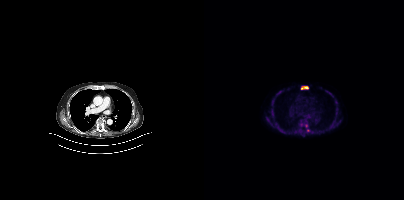
Two-panel axial: CT | PSMA PET, [18F]PSMA-1007 tracer. Slice position z = -1115 mm.
Coordinates are pixels of the whole 404×200 image, on the PET (right) panel. PSMA-avid tumor lesion bounding boxes:
| # | x0 | y0 | x1 | y1 |
|---|---|---|---|---|
| 1 | 301 | 86 | 308 | 89 |
| 2 | 305 | 124 | 309 | 131 |
Small PSMA-avid focus (2 to 4 PET voxels across) near (center x, center y): (272, 115).